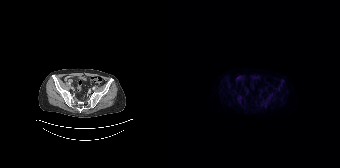
- Paired axial CT (left) and PSMA PET (right), [18F]PSMA-1007 tracer
- acquired on Siemens Biograph 64-4R TruePoint
- slice position z = -1090 mm
- PET matrix 168×168, 4.1 mm in-plane voxel size
Findings: Only PSMA-avid lesion pieces thinner than 2 PET voxels on this slice (not listed).